Left: CT. Right: PSMA PET, same axial level, 18F tracer. Slice position z = -756 mm.
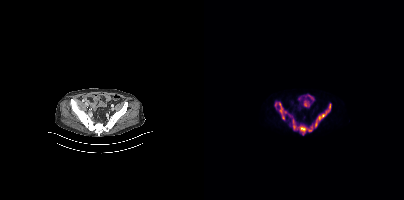
Coordinates are pixels of the whole 404×200 image, on the PET (right) panel. PSMA-avid tumor lesion bounding boxes:
| # | x0 | y0 | x1 | y1 |
|---|---|---|---|---|
| 1 | 292 | 103 | 330 | 134 |
| 2 | 275 | 102 | 286 | 119 |